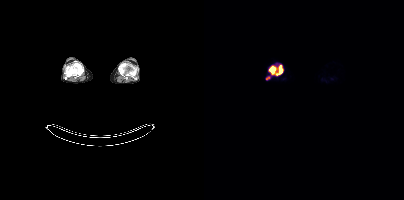
{"modality":"PSMA PET/CT","view":"axial","tracer":"18F-PSMA","image_size":[404,200],"boxes_on":"pet_panel","coord_format":"x0,y0,x1,y1","lesion_bboxes":[[269,65,283,75]],"small_foci_centers":[[267,78]]}